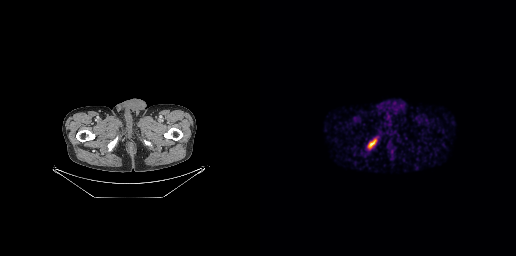
Paired axial CT (left) and PSMA PET (right), 68Ga tracer. Acquired on GE Discovery 690. PET matrix 256×256, 2.7 mm in-plane voxel size. Coordinates are pixels of the whole 516×256 image, on the PET (right) panel. PSMA-avid tumor lesion bounding box (x0,y0,x1,y1): [371,140,375,144].